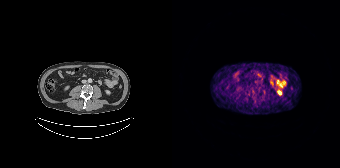
{"modality":"PSMA PET/CT","view":"axial","tracer":"68Ga","image_size":[340,168],"boxes_on":"pet_panel","coord_format":"x0,y0,x1,y1","psma_avid_lesions":false}